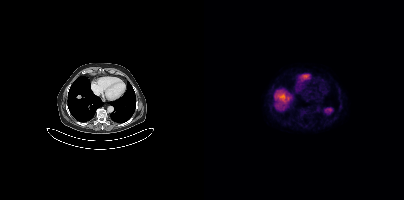
No tumor lesions annotated on this slice.